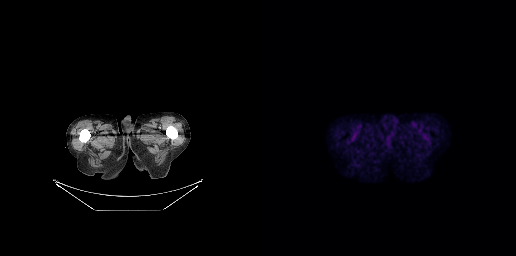
Technique: Paired axial CT (left) and PSMA PET (right), 18F-PSMA tracer. slice 30 of 263. PET matrix 256×256, 2.7 mm in-plane voxel size.
Findings: This slice has no annotated PSMA-avid lesion.